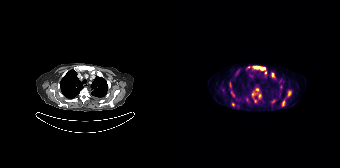
Coordinates are pixels of the whole 340×168 image, on the PET (right) panel. (showing 12 of 14 foci) PSMA-avid tumor lesion bounding boxes (x1, y1, x2, y2): x1=252 y1=66 x2=266 y2=74 / x1=287 y1=90 x2=291 y2=96 / x1=282 y1=100 x2=284 y2=105 / x1=272 y1=73 x2=274 y2=77 / x1=231 y1=91 x2=234 y2=96. Small PSMA-avid foci (2 to 4 PET voxels across) near (center x, center y): (253, 93) / (274, 100) / (233, 104) / (257, 89) / (259, 95) / (230, 84) / (248, 66).